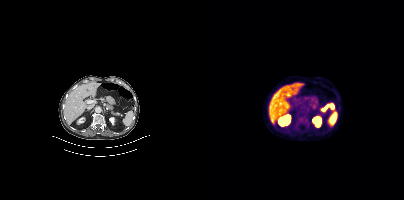
This slice has no annotated PSMA-avid lesion.